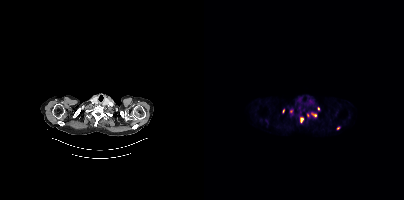
{"modality":"PSMA PET/CT","view":"axial","tracer":"68Ga-PSMA","image_size":[404,200],"boxes_on":"pet_panel","coord_format":"x0,y0,x1,y1","lesion_bboxes":[[299,117,303,123],[311,112,316,116]],"small_foci_centers":[[308,115],[338,128],[283,110],[318,108],[290,111]]}